Two-panel axial: CT | PSMA PET, 18F-PSMA tracer. PET matrix 200×200, 4.1 mm in-plane voxel size.
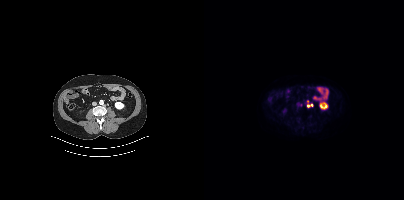
Coordinates are pixels of the whole 404×200 image, on the PET (right) panel. PSMA-avid tumor lesion bounding box (x0,y0,x1,y1): [307,104,313,107]. Small PSMA-avid focus (2 to 4 PET voxels across) near (center x, center y): (307, 101).